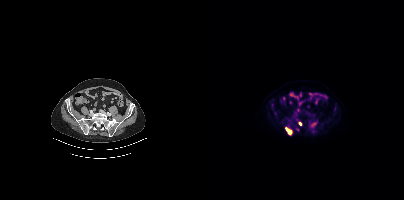
Coordinates are pixels of the whole 404×200 image, on the PET (right) panel. PSMA-avid tumor lesion bounding boxes (x0, y0)-(x1, y1): (285, 127)-(291, 134) / (311, 123)-(316, 126). Small PSMA-avid focus (2 to 4 PET voxels across) near (center x, center y): (300, 123).